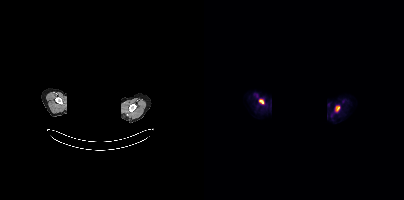
Findings: Coordinates are pixels of the whole 404×200 image, on the PET (right) panel. PSMA-avid tumor lesion bounding boxes (x0, y0)-(x1, y1): (335, 105)-(339, 111); (259, 99)-(264, 103).
- privacy masking over the head, with the pixels inside a rectangle set to black
- Paired axial CT (left) and PSMA PET (right), 18F tracer
- slice 333 of 373
- PET matrix 200×200, 4.1 mm in-plane voxel size